modality: PSMA PET/CT | tracer: [68Ga]Ga-PSMA-11 | view: axial
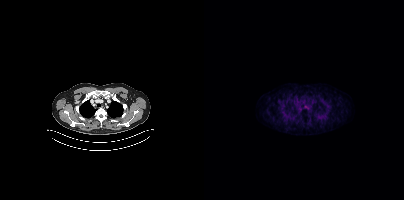
Negative for PSMA-avid disease on this slice.